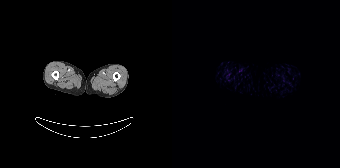
{"modality":"PSMA PET/CT","view":"axial","tracer":"18F-PSMA","image_size":[340,168],"boxes_on":"pet_panel","coord_format":"x0,y0,x1,y1","psma_avid_lesions":false}